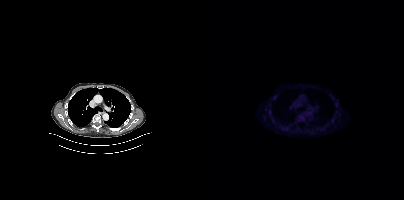
- Left: CT. Right: PSMA PET, same axial level, [18F]PSMA-1007 tracer
- slice 299 of 421
- PET matrix 200×200, 4.1 mm in-plane voxel size
Findings: Coordinates are pixels of the whole 404×200 image, on the PET (right) panel. Small PSMA-avid focus (2 to 4 PET voxels across) near (center x, center y): (274, 97).